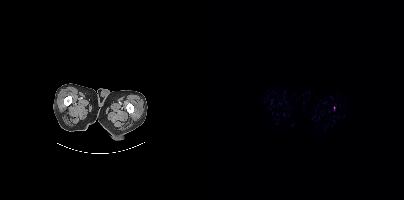
modality: PSMA PET/CT | tracer: 18F-PSMA | view: axial
Negative for PSMA-avid disease on this slice.